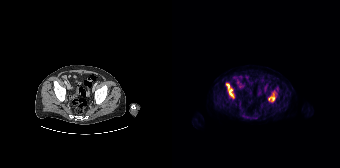
No tumor lesions annotated on this slice.